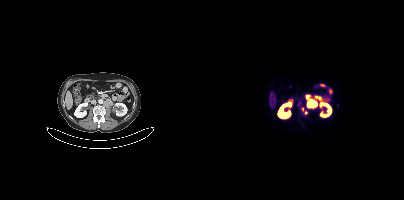
Technique: Paired axial CT (left) and PSMA PET (right), 68Ga-PSMA tracer. acquired on Siemens Biograph mCT Flow 20. slice 186 of 411. PET matrix 200×200, 4.1 mm in-plane voxel size.
Findings: Coordinates are pixels of the whole 404×200 image, on the PET (right) panel. PSMA-avid tumor lesion bounding boxes (x0, y0)-(x1, y1): (301, 107)-(306, 113) | (298, 100)-(301, 105). Small PSMA-avid focus (2 to 4 PET voxels across) near (center x, center y): (337, 105).